Two-panel axial: CT | PSMA PET, [18F]PSMA-1007 tracer. PET matrix 200×200, 4.1 mm in-plane voxel size.
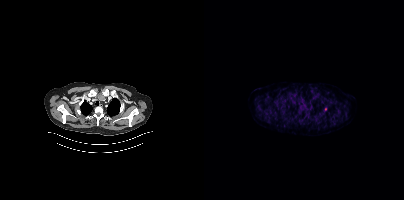
Coordinates are pixels of the whole 404×200 image, on the PET (right) panel. Small PSMA-avid focus (2 to 4 PET voxels across) near (center x, center y): (325, 109).